Two-panel axial: CT | PSMA PET, 18F-PSMA tracer. Acquired on Siemens Biograph mCT Flow 20.
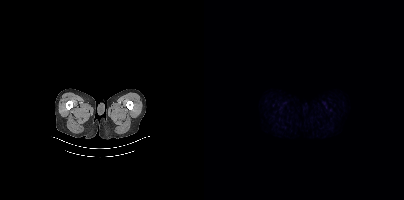
This slice has no annotated PSMA-avid lesion.